Technique: Paired axial CT (left) and PSMA PET (right), 68Ga tracer. acquired on Siemens Biograph 64-4R TruePoint. PET matrix 168×168, 4.1 mm in-plane voxel size.
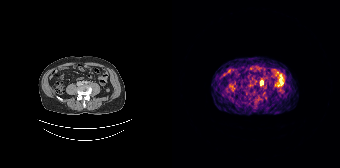
Findings: Coordinates are pixels of the whole 340×168 image, on the PET (right) panel. Small PSMA-avid focus (2 to 4 PET voxels across) near (center x, center y): (261, 82).